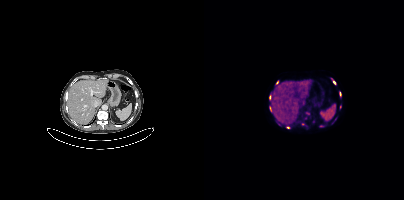
modality: PSMA PET/CT | tracer: 18F | view: axial
Coordinates are pixels of the whole 404×200 image, on the PET (right) panel. (showing 7 of 8 foci) Small PSMA-avid foci (2 to 4 PET voxels across) near (center x, center y): (277, 82); (334, 82); (340, 106); (303, 124); (340, 93); (288, 127); (270, 108).